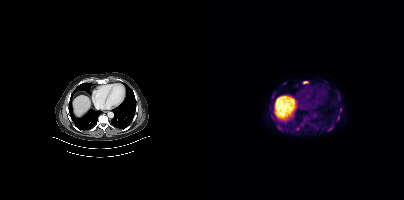
Coordinates are pixels of the whole 404×200 image, on the PET (right) panel. (showing 8 of 11 foci) PSMA-avid tumor lesion bounding boxes (x0,y0,x1,y1): [327,125,333,131], [303,81,308,83], [336,116,339,121], [272,91,276,95], [340,107,341,112]. Small PSMA-avid foci (2 to 4 PET voxels across) near (center x, center y): (279, 128), (297, 128), (271, 112).